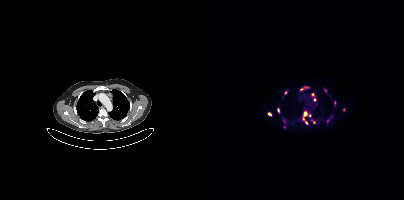
Technique: Two-panel axial: CT | PSMA PET, [18F]PSMA-1007 tracer.
Findings: Coordinates are pixels of the whole 404×200 image, on the PET (right) panel. (showing 15 of 16 foci) PSMA-avid tumor lesion bounding boxes (x0, y0)-(x1, y1): (303, 112)-(307, 119) / (300, 86)-(308, 90) / (277, 108)-(279, 113) / (334, 101)-(336, 105) / (311, 120)-(315, 123). Small PSMA-avid foci (2 to 4 PET voxels across) near (center x, center y): (269, 114) / (312, 94) / (325, 90) / (285, 92) / (284, 120) / (306, 122) / (343, 109) / (314, 99) / (310, 115) / (327, 120).